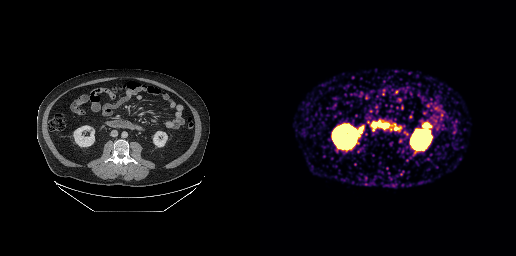
Technique: Paired axial CT (left) and PSMA PET (right), 68Ga-PSMA tracer.
Findings: This slice has no annotated PSMA-avid lesion.